- Paired axial CT (left) and PSMA PET (right), 18F tracer
- slice position z = -975 mm
- PET matrix 200×200, 4.1 mm in-plane voxel size
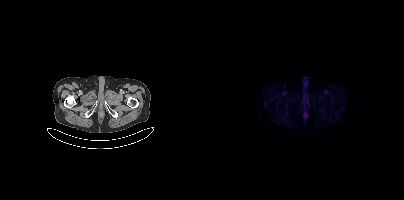
Findings: No tumor lesions annotated on this slice.